- Paired axial CT (left) and PSMA PET (right), [18F]PSMA-1007 tracer
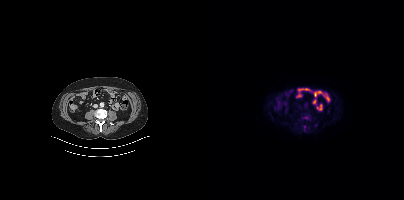
Findings: Coordinates are pixels of the whole 404×200 image, on the PET (right) panel. PSMA-avid tumor lesion bounding box (x0, y0)-(x1, y1): (303, 125)-(306, 130). Small PSMA-avid focus (2 to 4 PET voxels across) near (center x, center y): (316, 125).